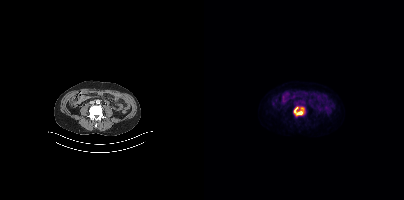
- Left: CT. Right: PSMA PET, same axial level, 18F tracer
- PET matrix 200×200, 4.1 mm in-plane voxel size
Findings: Coordinates are pixels of the whole 404×200 image, on the PET (right) panel. PSMA-avid tumor lesion bounding box (x0,y0,x1,y1): [293,106,304,116].